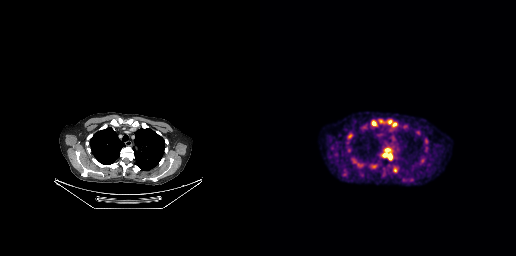
Technique: Two-panel axial: CT | PSMA PET, [18F]PSMA-1007 tracer. PET matrix 256×256, 2.7 mm in-plane voxel size.
Findings: Coordinates are pixels of the whole 516×256 image, on the PET (right) panel. (showing 6 of 7 foci) PSMA-avid tumor lesion bounding boxes (x0, y0)-(x1, y1): (382, 148)-(392, 159) | (371, 164)-(377, 168) | (393, 167)-(398, 172) | (372, 121)-(376, 125). Small PSMA-avid foci (2 to 4 PET voxels across) near (center x, center y): (394, 124) | (389, 121).